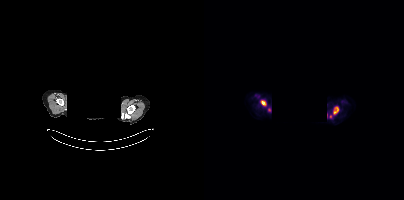
Left: CT. Right: PSMA PET, same axial level, [18F]PSMA-1007 tracer. Facial anatomy redacted by setting a rectangular region of the head to black.
Coordinates are pixels of the whole 404×200 image, on the PET (right) panel. PSMA-avid tumor lesion bounding boxes (partial; 1 more focus not listed):
| # | x0 | y0 | x1 | y1 |
|---|---|---|---|---|
| 1 | 333 | 106 | 338 | 114 |
| 2 | 261 | 100 | 266 | 105 |
Small PSMA-avid focus (2 to 4 PET voxels across) near (center x, center y): (330, 116).